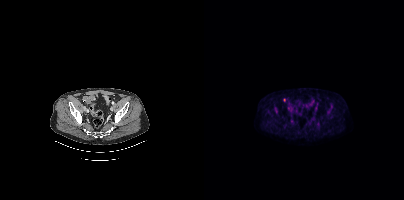
Two-panel axial: CT | PSMA PET, [18F]PSMA-1007 tracer. Acquired on Siemens Biograph mCT Flow 20. PET matrix 200×200, 4.1 mm in-plane voxel size. Coordinates are pixels of the whole 404×200 image, on the PET (right) panel. Small PSMA-avid focus (2 to 4 PET voxels across) near (center x, center y): (284, 100).